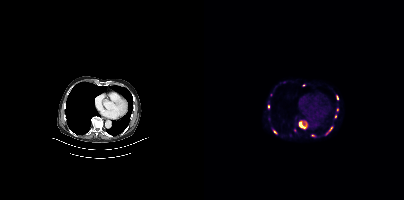
Coordinates are pixels of the whole 404×200 image, on the PET (right) panel. (showing 9 of 10 foci) PSMA-avid tumor lesion bounding boxes (x0,y0,x1,y1): [299,122,306,128], [326,127,332,134]. Small PSMA-avid foci (2 to 4 PET voxels across) near (center x, center y): (274, 131), (312, 135), (268, 106), (335, 116), (303, 85), (337, 97), (337, 109).
modality: PSMA PET/CT | tracer: 68Ga-PSMA | view: axial